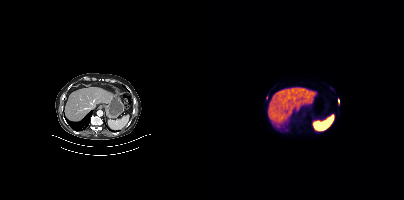
{"image_size":[404,200],"boxes_on":"pet_panel","coord_format":"x0,y0,x1,y1","lesion_bboxes":[],"small_foci_centers":[[266,97],[338,100]],"modality":"PSMA PET/CT","view":"axial","tracer":"18F"}